Technique: Two-panel axial: CT | PSMA PET, [18F]PSMA-1007 tracer. acquired on Siemens Biograph mCT Flow 20. slice position z = -1024 mm.
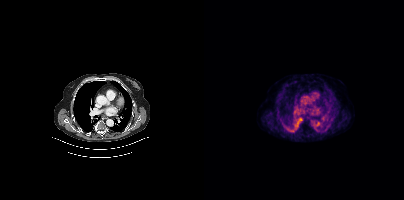
Findings: No tumor lesions annotated on this slice.